Two-panel axial: CT | PSMA PET, 18F-PSMA tracer. Acquired on Siemens Biograph mCT Flow 20. Slice 34 of 429. PET matrix 200×200, 4.1 mm in-plane voxel size.
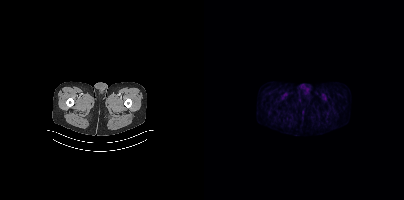
No PSMA-avid tumor lesions on this slice.